modality: PSMA PET/CT | tracer: 68Ga-PSMA | view: axial | PET matrix: 168×168
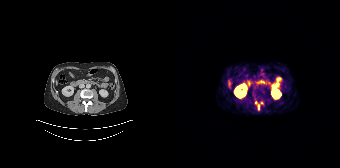
Coordinates are pixels of the whole 340×168 image, on the PET (right) panel. (showing 1 of 3 foci) PSMA-avid tumor lesion bounding box (x0,y0,x1,y1): [258,105,259,109].